Two-panel axial: CT | PSMA PET, [18F]PSMA-1007 tracer. Acquired on Siemens Biograph mCT Flow 20. Slice position z = -1014 mm.
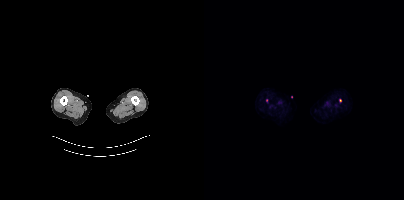
Coordinates are pixels of the whole 404×200 image, on the PET (right) panel. Small PSMA-avid foci (2 to 4 PET voxels across) near (center x, center y): (266, 100) | (340, 100).